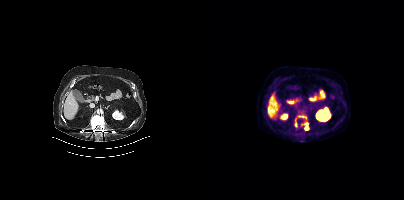
Coordinates are pixels of the whole 404×200 image, on the PET (right) panel. PSMA-avid tumor lesion bounding boxes:
| # | x0 | y0 | x1 | y1 |
|---|---|---|---|---|
| 1 | 297 | 114 | 306 | 118 |
Small PSMA-avid foci (2 to 4 PET voxels across) near (center x, center y): (305, 124); (305, 128); (295, 124).
Two-panel axial: CT | PSMA PET, 18F tracer. Acquired on Siemens Biograph mCT Flow 20. PET matrix 200×200, 4.1 mm in-plane voxel size.